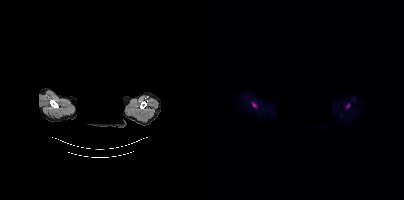
Coordinates are pixels of the whole 404×200 image, on the PET (right) panel. PSMA-avid tumor lesion bounding box (x0,y0,x1,y1): [252,102,256,107]. Small PSMA-avid focus (2 to 4 PET voxels across) near (center x, center y): (348, 105).
Face de-identified by blanking a block of the head.